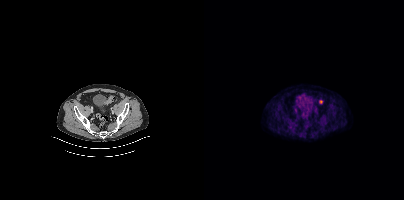
Findings: Coordinates are pixels of the whole 404×200 image, on the PET (right) panel. Small PSMA-avid focus (2 to 4 PET voxels across) near (center x, center y): (320, 101).
Technique: Left: CT. Right: PSMA PET, same axial level, [18F]PSMA-1007 tracer.